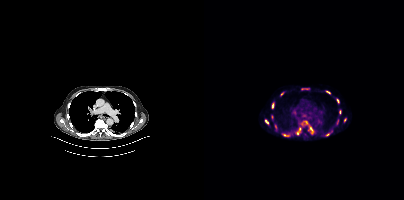
Findings: Coordinates are pixels of the whole 404×200 image, on the PET (right) panel. (showing 13 of 15 foci) PSMA-avid tumor lesion bounding boxes (x0, y0)-(x1, y1): (301, 121)-(313, 134) | (296, 127)-(301, 134) | (301, 88)-(309, 90) | (272, 102)-(274, 108) | (336, 98)-(339, 103) | (339, 110)-(341, 114) | (265, 119)-(268, 124) | (283, 134)-(288, 136) | (326, 91)-(330, 93). Small PSMA-avid foci (2 to 4 PET voxels across) near (center x, center y): (328, 134) | (281, 94) | (344, 120) | (275, 126).
- Two-panel axial: CT | PSMA PET, [18F]PSMA-1007 tracer
- slice 341 of 466
- PET matrix 200×200, 4.1 mm in-plane voxel size